Left: CT. Right: PSMA PET, same axial level, 18F-PSMA tracer. Acquired on Siemens Biograph mCT Flow 20.
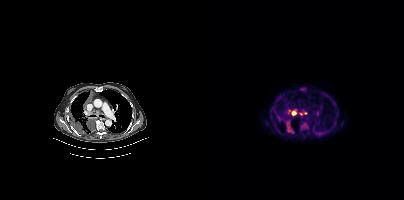
Coordinates are pixels of the whole 404×200 image, on the PET (right) panel. PSMA-avid tumor lesion bounding boxes (partial; 1 more focus not listed):
| # | x0 | y0 | x1 | y1 |
|---|---|---|---|---|
| 1 | 284 | 119 | 293 | 133 |
| 2 | 301 | 123 | 308 | 129 |
| 3 | 291 | 111 | 296 | 115 |
| 4 | 299 | 111 | 303 | 114 |
| 5 | 278 | 118 | 282 | 121 |
Small PSMA-avid focus (2 to 4 PET voxels across) near (center x, center y): (289, 111).